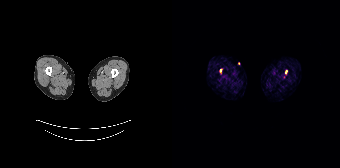
Coordinates are pixels of the whole 340×168 image, on the PET (right) panel. Small PSMA-avid foci (2 to 4 PET voxels across) near (center x, center y): (286, 71) (220, 70).